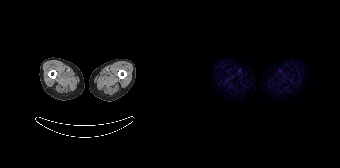
modality: PSMA PET/CT | tracer: 68Ga | view: axial | PET matrix: 168×168
No PSMA-avid tumor lesions on this slice.